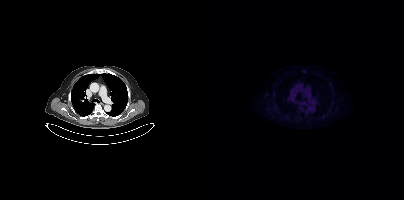
{"image_size":[404,200],"boxes_on":"pet_panel","coord_format":"x0,y0,x1,y1","psma_avid_lesions":false,"modality":"PSMA PET/CT","view":"axial","tracer":"18F-PSMA"}